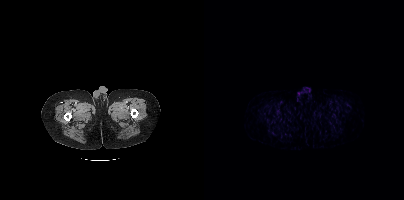
No PSMA-avid tumor lesions on this slice.